- Two-panel axial: CT | PSMA PET, 18F tracer
- slice 169 of 367
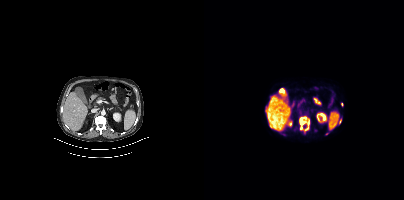
Findings: Coordinates are pixels of the whole 404×200 image, on the PET (right) panel. (showing 4 of 5 foci) PSMA-avid tumor lesion bounding boxes (x1, y1, x2, y2): x1=300 y1=117 x2=306 y2=129 | x1=339 y1=119 x2=341 y2=123. Small PSMA-avid foci (2 to 4 PET voxels across) near (center x, center y): (308, 123) | (307, 128).